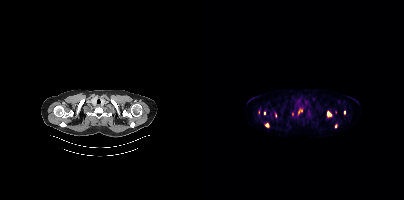
Findings: Coordinates are pixels of the whole 404×200 image, on the PET (right) panel. (showing 5 of 10 foci) PSMA-avid tumor lesion bounding boxes (x0,y0,x1,y1): [327,111,331,117]; [265,123,268,127]. Small PSMA-avid foci (2 to 4 PET voxels across) near (center x, center y): (344, 112); (264, 113); (335, 126).
Technique: Paired axial CT (left) and PSMA PET (right), 18F-PSMA tracer. acquired on Siemens Biograph mCT Flow 20. slice 368 of 444.